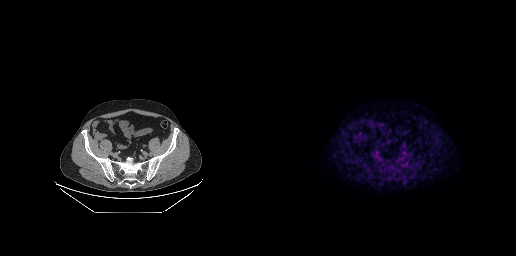
Coordinates are pixels of the whole 516×256 image, on the PET (right) panel. Small PSMA-avid focus (2 to 4 PET voxels across) near (center x, center y): (397, 160). Two-panel axial: CT | PSMA PET, [18F]PSMA-1007 tracer.